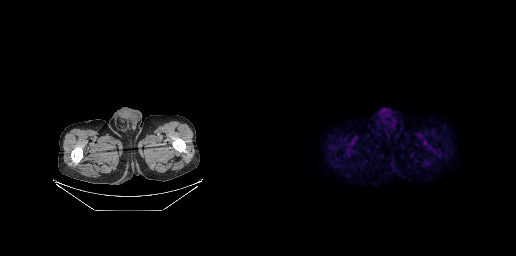
Findings: Negative for PSMA-avid disease on this slice.
Technique: Left: CT. Right: PSMA PET, same axial level, 18F-PSMA tracer. PET matrix 256×256, 2.7 mm in-plane voxel size.